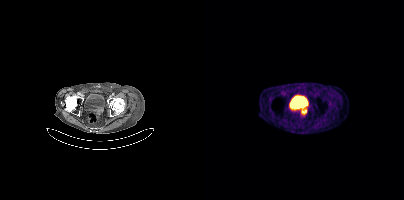
Two-panel axial: CT | PSMA PET, 68Ga tracer. Acquired on Siemens Biograph mCT Flow 20. Slice position z = -1038 mm. PET matrix 200×200, 4.1 mm in-plane voxel size.
Coordinates are pixels of the whole 404×200 image, on the PET (right) panel. PSMA-avid tumor lesion bounding boxes:
| # | x0 | y0 | x1 | y1 |
|---|---|---|---|---|
| 1 | 300 | 108 | 307 | 115 |